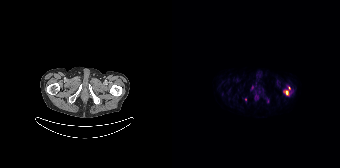
Left: CT. Right: PSMA PET, same axial level, 18F tracer. Coordinates are pixels of the whole 340×168 image, on the PET (right) panel. PSMA-avid tumor lesion bounding box (x0,y0,x1,y1): [284,90,288,95]. Small PSMA-avid foci (2 to 4 PET voxels across) near (center x, center y): (267, 100) (289, 88) (245, 99).